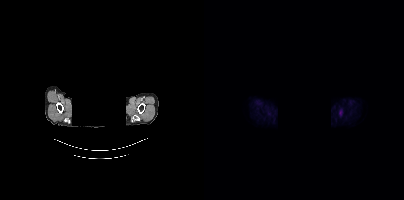
{"modality":"PSMA PET/CT","view":"axial","tracer":"18F","image_size":[404,200],"boxes_on":"pet_panel","coord_format":"x0,y0,x1,y1","de-identification":"facial region redacted","psma_avid_lesions":false}